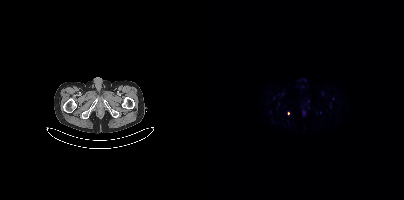
Technique: Two-panel axial: CT | PSMA PET, 68Ga-PSMA tracer. acquired on Siemens Biograph mCT Flow 20. slice 41 of 411.
Findings: Coordinates are pixels of the whole 404×200 image, on the PET (right) panel. (showing 1 of 2 foci) Small PSMA-avid focus (2 to 4 PET voxels across) near (center x, center y): (288, 113).